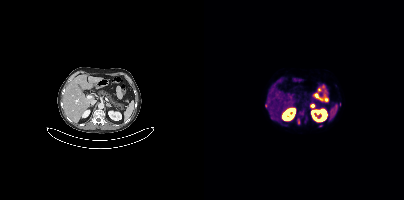
Coordinates are pixels of the whole 404×200 image, on the PET (right) panel. (showing 4 of 6 foci) PSMA-avid tumor lesion bounding box (x1, y1, x2, y2): x1=297 y1=118 x2=300 y2=124. Small PSMA-avid foci (2 to 4 PET voxels across) near (center x, center y): (305, 120) | (271, 117) | (320, 125).